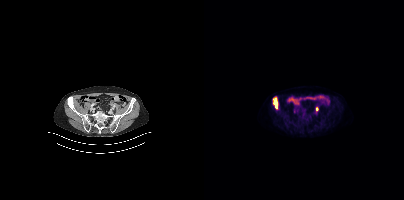
Left: CT. Right: PSMA PET, same axial level, 18F tracer. Acquired on Siemens Biograph mCT Flow 20. Coordinates are pixels of the whole 404×200 image, on the PET (right) panel. PSMA-avid tumor lesion bounding box (x1, y1, x2, y2): x1=273 y1=97 x2=277 y2=108. Small PSMA-avid focus (2 to 4 PET voxels across) near (center x, center y): (316, 109).